Technique: Paired axial CT (left) and PSMA PET (right), 18F tracer.
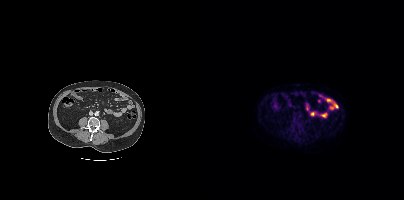
Findings: This slice has no annotated PSMA-avid lesion.